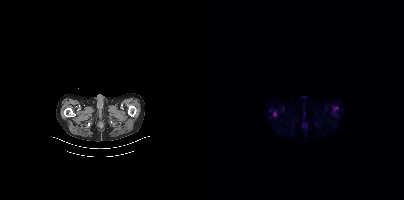
{"modality":"PSMA PET/CT","view":"axial","tracer":"18F-PSMA","image_size":[404,200],"boxes_on":"pet_panel","coord_format":"x0,y0,x1,y1","lesion_bboxes":[[334,107,338,109]],"small_foci_centers":[[274,114]]}